modality: PSMA PET/CT | tracer: 18F-PSMA | view: axial
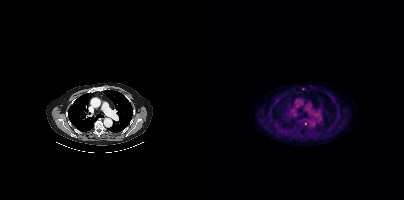
Coordinates are pixels of the whole 404×200 image, on the PET (right) panel. (showing 1 of 2 foci) Small PSMA-avid focus (2 to 4 PET voxels across) near (center x, center y): (303, 88).